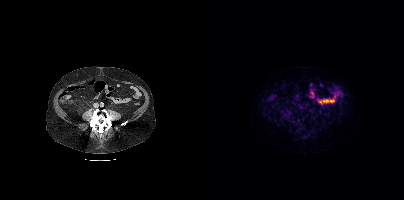
Negative for PSMA-avid disease on this slice.
modality: PSMA PET/CT | tracer: [68Ga]Ga-PSMA-11 | view: axial | PET matrix: 200×200